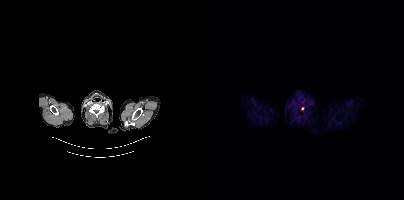
{"modality":"PSMA PET/CT","view":"axial","tracer":"18F-PSMA","image_size":[404,200],"boxes_on":"pet_panel","coord_format":"x0,y0,x1,y1","lesion_bboxes":[],"small_foci_centers":[[302,108]]}